Technique: Two-panel axial: CT | PSMA PET, 18F tracer. acquired on Siemens Biograph mCT Flow 20. PET matrix 200×200, 4.1 mm in-plane voxel size.
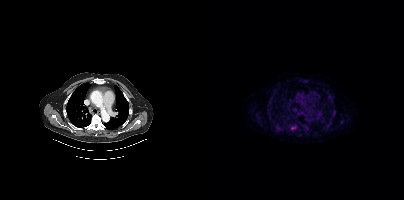
Findings: Coordinates are pixels of the whole 404×200 image, on the PET (right) panel. PSMA-avid tumor lesion bounding box (x0,y0,x1,y1): [291,127,295,129].